modality: PSMA PET/CT | tracer: 18F-PSMA | view: axial | PET matrix: 200×200
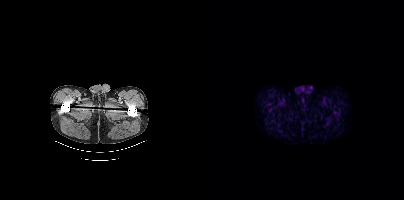
This slice has no annotated PSMA-avid lesion.